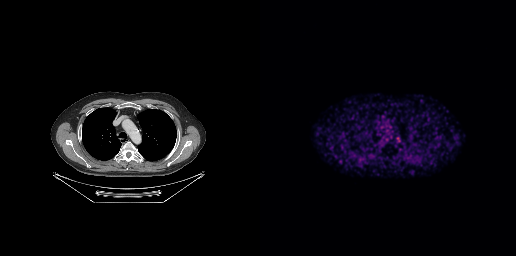
{"modality":"PSMA PET/CT","view":"axial","tracer":"[68Ga]Ga-PSMA-11","image_size":[516,256],"boxes_on":"pet_panel","coord_format":"x0,y0,x1,y1","psma_avid_lesions":false}